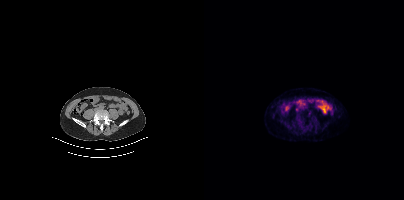
Findings: No tumor lesions annotated on this slice.
- Left: CT. Right: PSMA PET, same axial level, 68Ga-PSMA tracer
- slice position z = -897 mm